Left: CT. Right: PSMA PET, same axial level, 18F tracer. PET matrix 200×200, 4.1 mm in-plane voxel size.
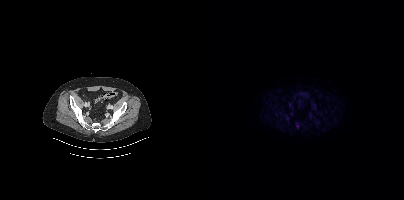
Coordinates are pixels of the whole 404×200 image, on the PET (right) panel. Small PSMA-avid focus (2 to 4 PET voxels across) near (center x, center y): (297, 125).